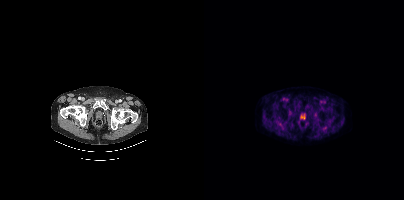
Technique: Paired axial CT (left) and PSMA PET (right), 18F-PSMA tracer. slice 49 of 403.
Findings: This slice has no annotated PSMA-avid lesion.